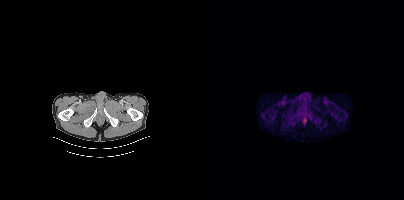
Only PSMA-avid lesion pieces thinner than 2 PET voxels on this slice (not listed).
modality: PSMA PET/CT | tracer: [18F]PSMA-1007 | view: axial | PET matrix: 200×200